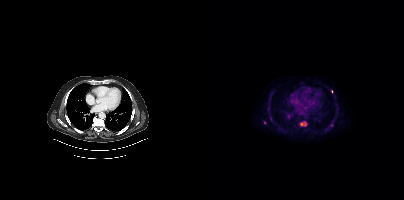
Coordinates are pixels of the whole 404×200 image, on the PET (right) panel. (showing 2 of 6 foci) PSMA-avid tumor lesion bounding box (x1, y1, x2, y2): x1=301 y1=122 x2=306 y2=125. Small PSMA-avid focus (2 to 4 PET voxels across) near (center x, center y): (270, 118).